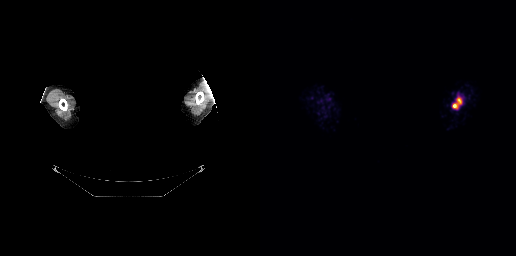
{"modality":"PSMA PET/CT","view":"axial","tracer":"[68Ga]Ga-PSMA-11","image_size":[516,256],"boxes_on":"pet_panel","coord_format":"x0,y0,x1,y1","de-identification":"head region blanked (face removed)","lesion_bboxes":[[453,98,461,108]]}